Technique: Left: CT. Right: PSMA PET, same axial level, 68Ga tracer. acquired on GE Discovery 690. slice position z = -1004 mm.
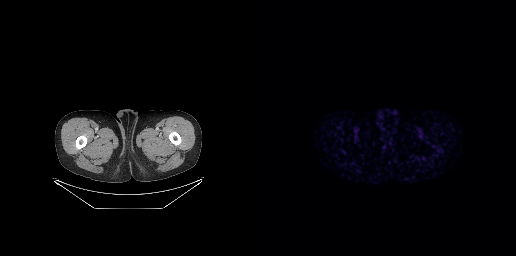
Findings: No tumor lesions annotated on this slice.